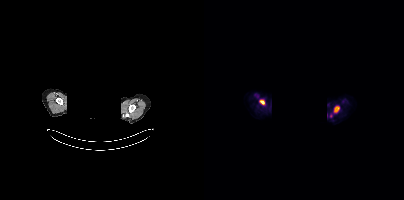
{"modality":"PSMA PET/CT","view":"axial","tracer":"[18F]PSMA-1007","image_size":[404,200],"boxes_on":"pet_panel","coord_format":"x0,y0,x1,y1","partial":true,"lesion_bboxes":[[334,106,339,112],[259,100,264,104]],"deidentification":"face masked with black rectangle"}